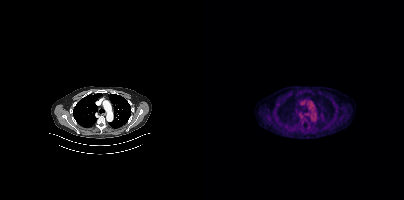
{"modality":"PSMA PET/CT","view":"axial","tracer":"18F","image_size":[404,200],"boxes_on":"pet_panel","coord_format":"x0,y0,x1,y1","psma_avid_lesions":false}